Paired axial CT (left) and PSMA PET (right), 18F tracer. PET matrix 200×200, 4.1 mm in-plane voxel size.
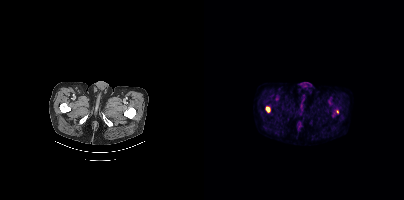
Coordinates are pixels of the whole 404×200 image, on the PET (right) panel. PSMA-avid tumor lesion bounding boxes:
| # | x0 | y0 | x1 | y1 |
|---|---|---|---|---|
| 1 | 266 | 107 | 269 | 111 |
Small PSMA-avid focus (2 to 4 PET voxels across) near (center x, center y): (337, 111).